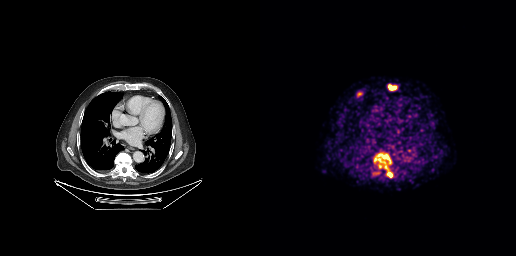
{"image_size":[516,256],"boxes_on":"pet_panel","coord_format":"x0,y0,x1,y1","partial":true,"lesion_bboxes":[[374,152,393,177],[388,84,396,90]],"small_foci_centers":[[359,94]],"modality":"PSMA PET/CT","view":"axial","tracer":"68Ga-PSMA"}